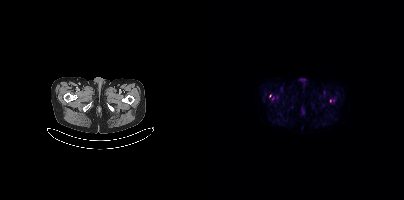
- Paired axial CT (left) and PSMA PET (right), 18F tracer
- acquired on Siemens Biograph mCT Flow 20
- slice 34 of 387
Findings: Coordinates are pixels of the whole 404×200 image, on the PET (right) panel. (showing 1 of 2 foci) Small PSMA-avid focus (2 to 4 PET voxels across) near (center x, center y): (270, 95).